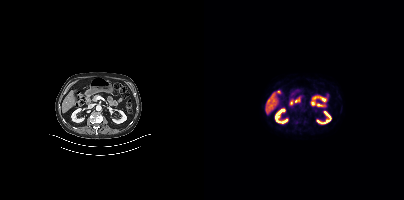
Left: CT. Right: PSMA PET, same axial level, [18F]PSMA-1007 tracer. Slice position z = -676 mm. PET matrix 200×200, 4.1 mm in-plane voxel size. No PSMA-avid tumor lesions on this slice.